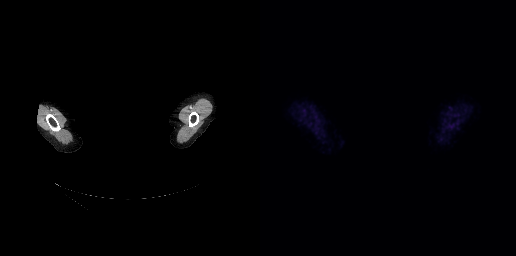
- Left: CT. Right: PSMA PET, same axial level, 18F-PSMA tracer
- slice 253 of 263
- a rectangular block over the head has been blanked out for de-identification
Findings: Negative for PSMA-avid disease on this slice.